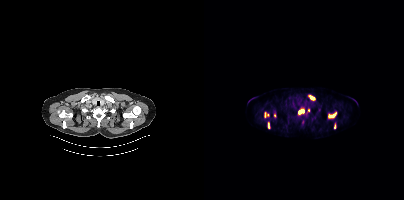
{"modality":"PSMA PET/CT","view":"axial","tracer":"18F","image_size":[404,200],"boxes_on":"pet_panel","coord_format":"x0,y0,x1,y1","lesion_bboxes":[[328,112,336,118],[308,95,315,100],[298,109,304,114],[264,112,268,117],[268,122,269,128],[334,124,335,128]],"small_foci_centers":[[308,110],[274,115]]}